Two-panel axial: CT | PSMA PET, [18F]PSMA-1007 tracer. Acquired on Siemens Biograph mCT Flow 20.
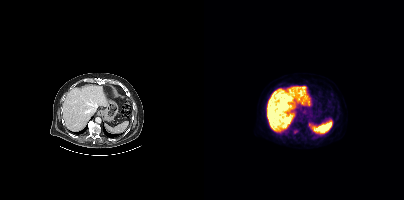
Only PSMA-avid lesion pieces thinner than 2 PET voxels on this slice (not listed).